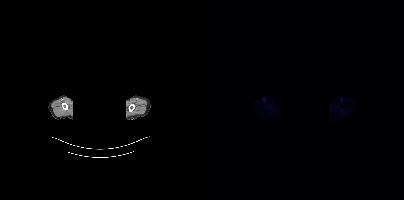
Facial anatomy redacted by setting a rectangular region of the head to black.
This slice has no annotated PSMA-avid lesion.